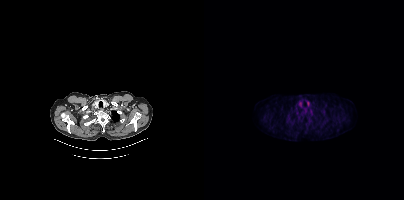
This slice has no annotated PSMA-avid lesion.